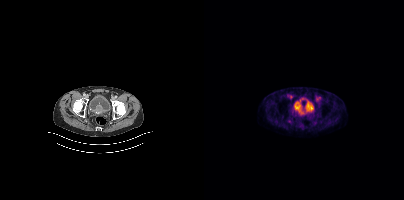
Paired axial CT (left) and PSMA PET (right), 18F tracer. PET matrix 200×200, 4.1 mm in-plane voxel size. Coordinates are pixels of the whole 404×200 image, on the PET (right) panel. PSMA-avid tumor lesion bounding box (x0, y0)-(x1, y1): (298, 106)-(308, 114).